Two-panel axial: CT | PSMA PET, 18F tracer. Slice position z = -1386 mm.
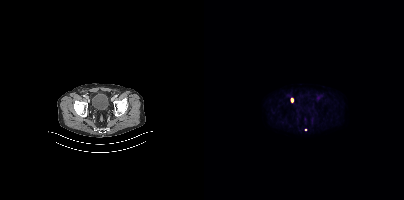
Coordinates are pixels of the whole 404×200 image, on the PET (right) panel. Small PSMA-avid focus (2 to 4 PET voxels across) near (center x, center y): (305, 129).